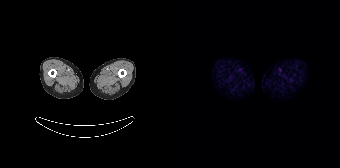
{"modality":"PSMA PET/CT","view":"axial","tracer":"[68Ga]Ga-PSMA-11","image_size":[340,168],"boxes_on":"pet_panel","coord_format":"x0,y0,x1,y1","psma_avid_lesions":false}